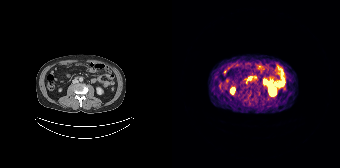
Findings: This slice has no annotated PSMA-avid lesion.
- Left: CT. Right: PSMA PET, same axial level, 68Ga-PSMA tracer